modality: PSMA PET/CT | tracer: 18F | view: axial | PET matrix: 200×200
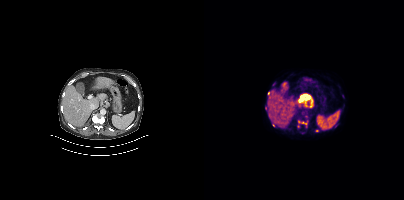
Coordinates are pixels of the whole 404×200 image, on the PET (right) panel. (showing 1 of 3 foci) Small PSMA-avid focus (2 to 4 PET voxels across) near (center x, center y): (305, 123).